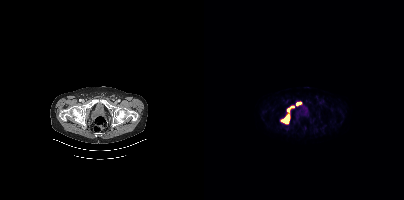
{"modality":"PSMA PET/CT","view":"axial","tracer":"18F","image_size":[404,200],"boxes_on":"pet_panel","coord_format":"x0,y0,x1,y1","partial":true,"lesion_bboxes":[[282,118,288,123],[288,106,293,111],[296,102,300,105]],"small_foci_centers":[[288,115]]}